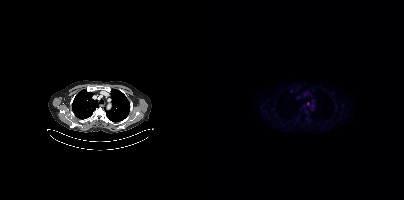
- Paired axial CT (left) and PSMA PET (right), 18F tracer
- PET matrix 200×200, 4.1 mm in-plane voxel size
Findings: Coordinates are pixels of the whole 404×200 image, on the PET (right) panel. (showing 2 of 3 foci) Small PSMA-avid foci (2 to 4 PET voxels across) near (center x, center y): (291, 91); (307, 103).